modality: PSMA PET/CT | tracer: 18F-PSMA | view: axial | PET matrix: 200×200
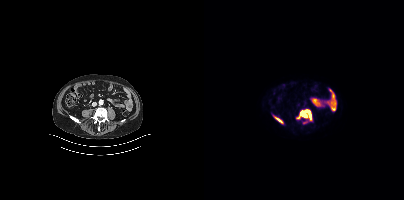
Coordinates are pixels of the whole 404×200 image, on the PET (right) panel. PSMA-avid tumor lesion bounding boxes (x1, y1, x2, y2): x1=296 y1=109 x2=311 y2=119 / x1=274 y1=116 x2=282 y2=123. Small PSMA-avid focus (2 to 4 PET voxels across) near (center x, center y): (305, 122).